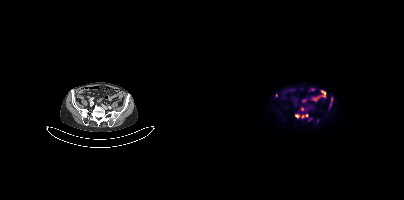
{"modality":"PSMA PET/CT","view":"axial","tracer":"18F","image_size":[404,200],"boxes_on":"pet_panel","coord_format":"x0,y0,x1,y1","lesion_bboxes":[],"small_foci_centers":[[296,116],[276,95],[306,115],[331,99],[303,116],[302,108]]}